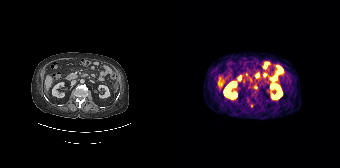
Coordinates are pixels of the whole 340×168 image, on the PET (right) panel. (showing 1 of 2 foci) Small PSMA-avid focus (2 to 4 PET voxels across) near (center x, center y): (251, 105).